Technique: Left: CT. Right: PSMA PET, same axial level, 18F-PSMA tracer. acquired on Siemens Biograph mCT Flow 20.
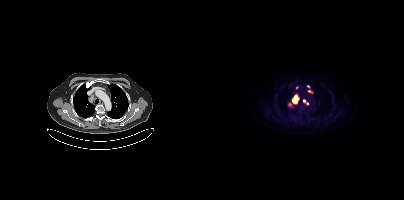
Findings: Coordinates are pixels of the whole 404×200 image, on the PET (right) panel. (showing 2 of 3 foci) PSMA-avid tumor lesion bounding box (x1, y1, x2, y2): x1=293 y1=96 x2=298 y2=103. Small PSMA-avid focus (2 to 4 PET voxels across) near (center x, center y): (304, 100).